Two-panel axial: CT | PSMA PET, 18F-PSMA tracer. Acquired on Siemens Biograph mCT Flow 20. Slice position z = -976 mm. PET matrix 200×200, 4.1 mm in-plane voxel size.
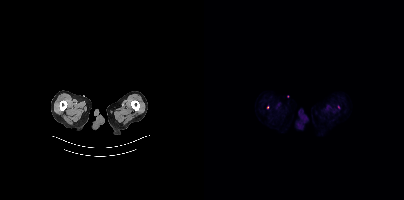
Coordinates are pixels of the whole 404×200 image, on the PET (right) panel. Small PSMA-avid foci (2 to 4 PET voxels across) near (center x, center y): (267, 107) | (338, 106).